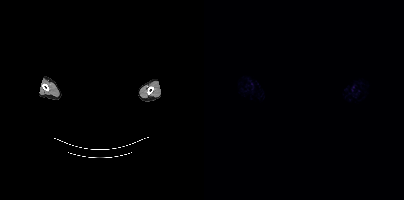
No tumor lesions annotated on this slice. A rectangular block over the head has been blanked out for de-identification. Two-panel axial: CT | PSMA PET, 18F tracer. Slice 425 of 427. PET matrix 200×200, 4.1 mm in-plane voxel size.